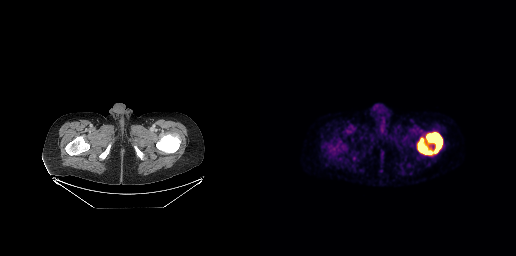
Coordinates are pixels of the whole 516×256 image, on the PET (right) panel. PSMA-avid tumor lesion bounding box (x0, y0)-(x1, y1): (417, 132)-(442, 154).